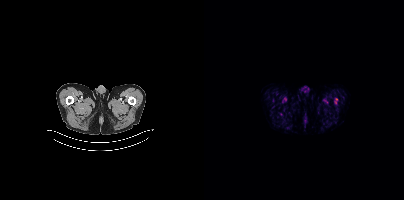
Technique: Two-panel axial: CT | PSMA PET, [18F]PSMA-1007 tracer. slice 11 of 393. PET matrix 200×200, 4.1 mm in-plane voxel size.
Findings: Only PSMA-avid lesion pieces thinner than 2 PET voxels on this slice (not listed).